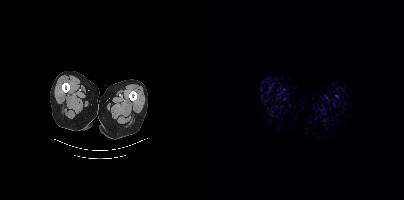
No PSMA-avid tumor lesions on this slice.